modality: PSMA PET/CT | tracer: [18F]PSMA-1007 | view: axial
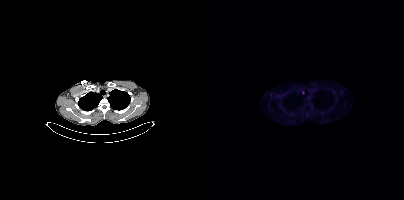
Only PSMA-avid lesion pieces thinner than 2 PET voxels on this slice (not listed).